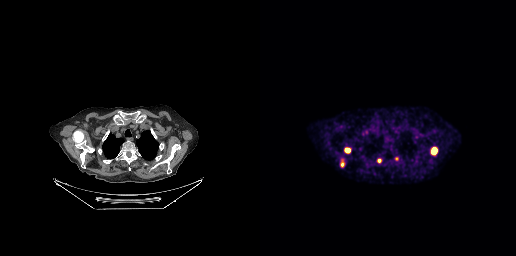
Coordinates are pixels of the whole 516×256 image, on the PET (right) panel. PSMA-avid tumor lesion bounding boxes (x0, y0)-(x1, y1): (344, 147)-(350, 153) | (432, 147)-(437, 152) | (377, 159)-(381, 162) | (341, 162)-(344, 166). Small PSMA-avid focus (2 to 4 PET voxels across) near (center x, center y): (396, 158). Left: CT. Right: PSMA PET, same axial level, [18F]PSMA-1007 tracer. Acquired on GE Discovery 690. Slice 219 of 263. PET matrix 256×256, 2.7 mm in-plane voxel size.